Technique: Two-panel axial: CT | PSMA PET, [18F]PSMA-1007 tracer. PET matrix 200×200, 4.1 mm in-plane voxel size.
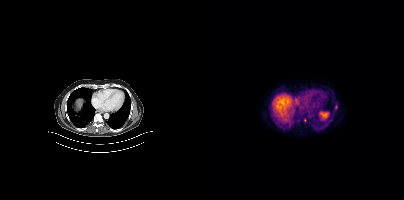
Findings: Coordinates are pixels of the whole 404×200 image, on the PET (right) panel. PSMA-avid tumor lesion bounding box (x1, y1, x2, y2): x1=304 y1=118 x2=306 y2=122. Small PSMA-avid focus (2 to 4 PET voxels across) near (center x, center y): (336, 106).